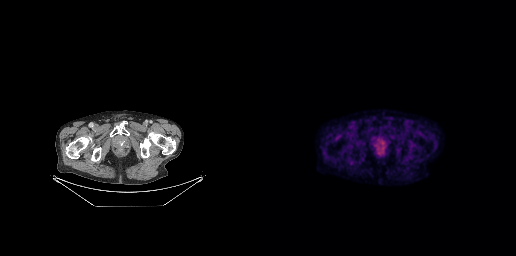
{"image_size":[516,256],"boxes_on":"pet_panel","coord_format":"x0,y0,x1,y1","psma_avid_lesions":false,"modality":"PSMA PET/CT","view":"axial","tracer":"[18F]PSMA-1007"}